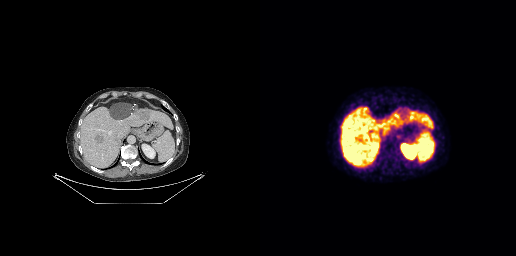
{"modality":"PSMA PET/CT","view":"axial","tracer":"18F","image_size":[516,256],"boxes_on":"pet_panel","coord_format":"x0,y0,x1,y1","psma_avid_lesions":false}